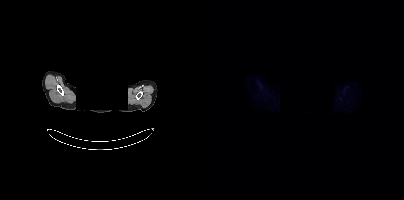
Two-panel axial: CT | PSMA PET, 18F-PSMA tracer. Slice 355 of 395. Facial anatomy redacted by setting a rectangular region of the head to black. No PSMA-avid tumor lesions on this slice.